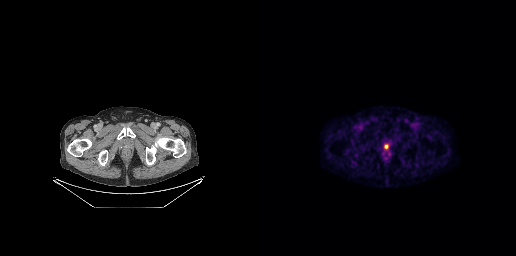
Coordinates are pixels of the whole 516×256 image, on the PET (right) panel. PSMA-avid tumor lesion bounding box (x1, y1, x2, y2): x1=384 y1=144 x2=388 y2=148.
modality: PSMA PET/CT | tracer: 18F-PSMA | view: axial | PET matrix: 256×256